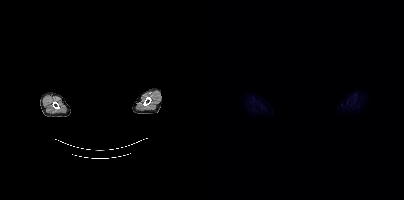
- Left: CT. Right: PSMA PET, same axial level, 18F-PSMA tracer
- acquired on Siemens Biograph mCT Flow 20
- PET matrix 200×200, 4.1 mm in-plane voxel size
- a rectangular block over the head has been blanked out for de-identification
Findings: No tumor lesions annotated on this slice.